modality: PSMA PET/CT | tracer: 18F | view: axial | PET matrix: 200×200
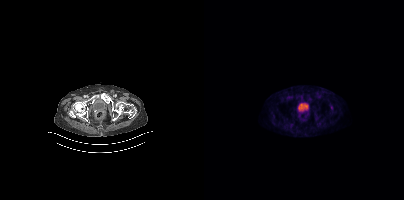
This slice has no annotated PSMA-avid lesion.